modality: PSMA PET/CT | tracer: [18F]PSMA-1007 | view: axial | PET matrix: 256×256
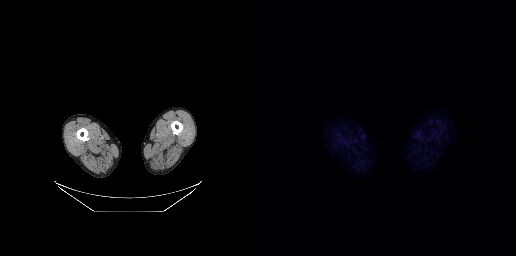
Negative for PSMA-avid disease on this slice.